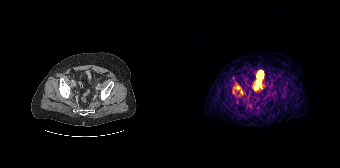
Left: CT. Right: PSMA PET, same axial level, [68Ga]Ga-PSMA-11 tracer. Acquired on Siemens Biograph 64-4R TruePoint. Slice 52 of 195. PET matrix 168×168, 4.1 mm in-plane voxel size. Coordinates are pixels of the whole 340×168 image, on the PET (right) panel. (showing 3 of 4 foci) PSMA-avid tumor lesion bounding boxes (x0,y0,x1,y1): [236,86,240,89] [240,90,242,94]. Small PSMA-avid focus (2 to 4 PET voxels across) near (center x, center y): (233, 92).